Technique: Two-panel axial: CT | PSMA PET, [18F]PSMA-1007 tracer. slice 145 of 393.
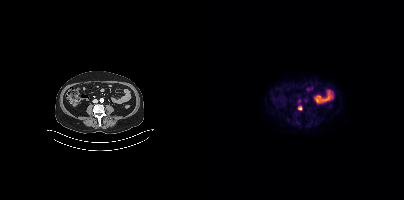
Findings: Coordinates are pixels of the whole 404×200 image, on the PET (right) panel. Small PSMA-avid focus (2 to 4 PET voxels across) near (center x, center y): (299, 108).